Paired axial CT (left) and PSMA PET (right), 18F tracer.
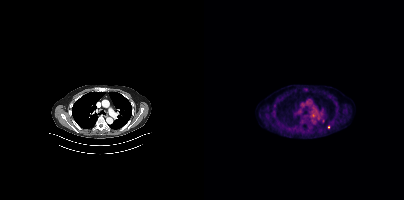
Coordinates are pixels of the whole 404×200 image, on the PET (right) panel. Small PSMA-avid focus (2 to 4 PET voxels across) near (center x, center y): (328, 126).